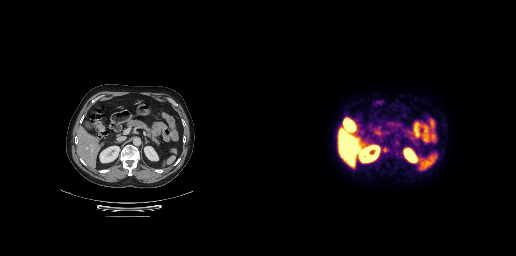
modality: PSMA PET/CT | tracer: 18F | view: axial
Only PSMA-avid lesion pieces thinner than 2 PET voxels on this slice (not listed).